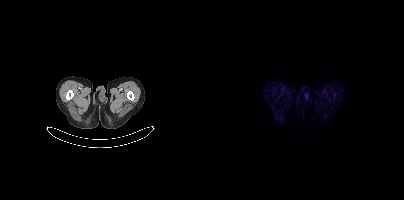
{"modality":"PSMA PET/CT","view":"axial","tracer":"[18F]PSMA-1007","image_size":[404,200],"boxes_on":"pet_panel","coord_format":"x0,y0,x1,y1","psma_avid_lesions":false}